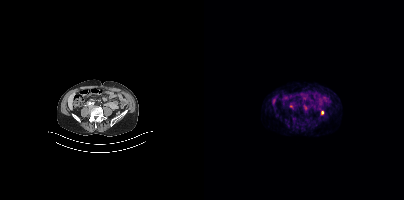
{"image_size":[404,200],"boxes_on":"pet_panel","coord_format":"x0,y0,x1,y1","lesion_bboxes":[],"small_foci_centers":[[291,106],[322,112]],"modality":"PSMA PET/CT","view":"axial","tracer":"[68Ga]Ga-PSMA-11"}